- Two-panel axial: CT | PSMA PET, [18F]PSMA-1007 tracer
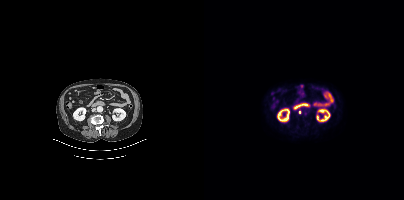
Findings: Coordinates are pixels of the whole 404×200 image, on the PET (right) panel. PSMA-avid tumor lesion bounding box (x0, y0)-(x1, y1): (298, 110)-(301, 114).